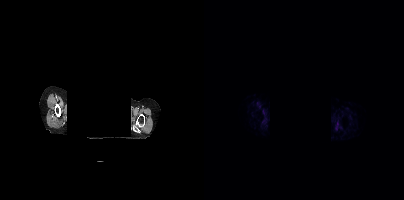
Technique: Two-panel axial: CT | PSMA PET, 68Ga tracer.
Note: Head region blanked for anonymization (face removed).
Findings: Negative for PSMA-avid disease on this slice.